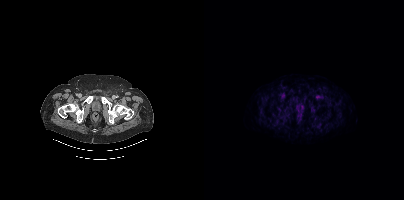
Findings: This slice has no annotated PSMA-avid lesion.
Technique: Two-panel axial: CT | PSMA PET, [18F]PSMA-1007 tracer. acquired on Siemens Biograph mCT Flow 20. slice position z = -1489 mm. PET matrix 200×200, 4.1 mm in-plane voxel size.